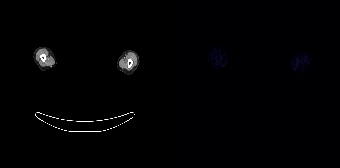
- privacy masking over the head, with the pixels inside a rectangle set to black
- Left: CT. Right: PSMA PET, same axial level, 18F tracer
- PET matrix 168×168, 4.1 mm in-plane voxel size
Findings: Negative for PSMA-avid disease on this slice.